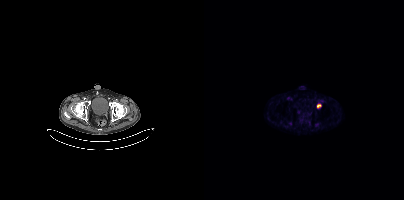
Findings: Coordinates are pixels of the whole 404×200 image, on the PET (right) panel. PSMA-avid tumor lesion bounding box (x0,y0,x1,y1): [317,104,321,108].
Technique: Two-panel axial: CT | PSMA PET, 18F-PSMA tracer.